Technique: Two-panel axial: CT | PSMA PET, [18F]PSMA-1007 tracer. slice 169 of 263.
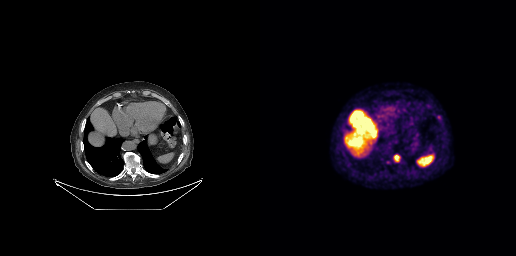
Findings: Coordinates are pixels of the whole 516×256 image, on the PET (right) panel. PSMA-avid tumor lesion bounding box (x0,y0,x1,y1): [394,155,399,161].